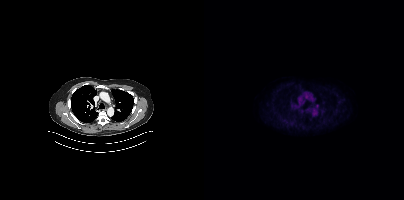
Findings: Coordinates are pixels of the whole 404×200 image, on the PET (right) panel. Small PSMA-avid focus (2 to 4 PET voxels across) near (center x, center y): (317, 105).
Technique: Left: CT. Right: PSMA PET, same axial level, [18F]PSMA-1007 tracer. slice position z = -1017 mm. PET matrix 200×200, 4.1 mm in-plane voxel size.